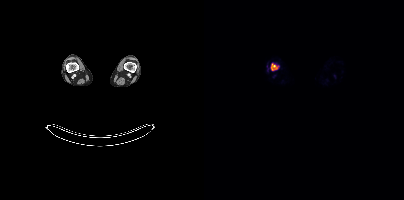
Coordinates are pixels of the whole 404×200 image, on the PET (right) panel. PSMA-avid tumor lesion bounding boxes:
| # | x0 | y0 | x1 | y1 |
|---|---|---|---|---|
| 1 | 271 | 63 | 278 | 70 |
Left: CT. Right: PSMA PET, same axial level, [18F]PSMA-1007 tracer. Slice position z = -1363 mm. PET matrix 200×200, 4.1 mm in-plane voxel size.